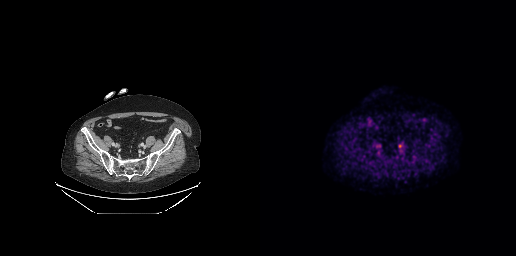
{"modality":"PSMA PET/CT","view":"axial","tracer":"[18F]PSMA-1007","image_size":[516,256],"boxes_on":"pet_panel","coord_format":"x0,y0,x1,y1","partial":true,"lesion_bboxes":[]}